Technique: Two-panel axial: CT | PSMA PET, 18F tracer. acquired on Siemens Biograph mCT Flow 20. slice position z = -1447 mm.
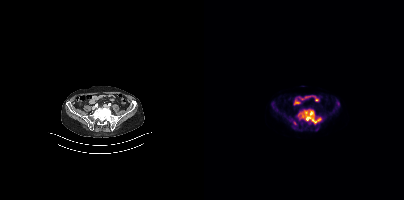
Findings: Coordinates are pixels of the whole 404×200 image, on the PET (right) panel. PSMA-avid tumor lesion bounding boxes (x0,y0,x1,y1): [298,109,321,124]; [336,101,339,107]. Small PSMA-avid focus (2 to 4 PET voxels across) near (center x, center y): (294, 123).